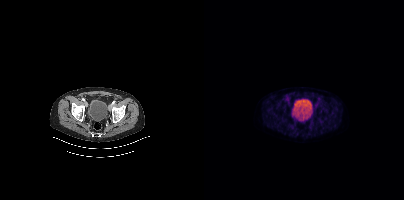
modality: PSMA PET/CT | tracer: [18F]PSMA-1007 | view: axial | PET matrix: 200×200
No PSMA-avid tumor lesions on this slice.